Two-panel axial: CT | PSMA PET, 18F tracer. Slice position z = -1016 mm.
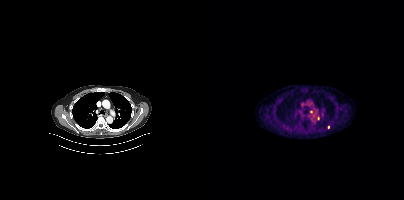
Coordinates are pixels of the whole 404×200 image, on the PET (right) panel. Small PSMA-avid foci (2 to 4 PET voxels across) near (center x, center y): (311, 111), (318, 118), (328, 127).